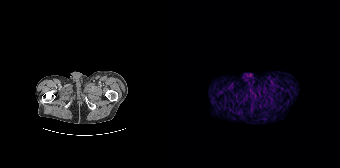
- Paired axial CT (left) and PSMA PET (right), 68Ga-PSMA tracer
- acquired on Siemens Biograph 64-4R TruePoint
- PET matrix 168×168, 4.1 mm in-plane voxel size
Findings: Negative for PSMA-avid disease on this slice.